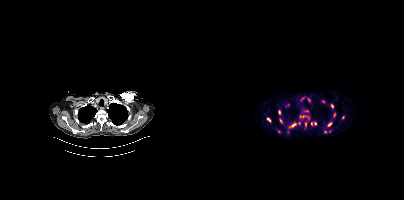
Coordinates are pixels of the whole 404×200 image, on the PET (right) panel. (showing 15 of 20 foci) PSMA-avid tumor lesion bounding boxes (x1, y1, x2, y2): x1=288 y1=122 x2=296 y2=128; x1=266 y1=117 x2=271 y2=122; x1=278 y1=110 x2=281 y2=114; x1=279 y1=118 x2=282 y2=123; x1=299 y1=115 x2=306 y2=117; x1=328 y1=122 x2=331 y2=126. Small PSMA-avid foci (2 to 4 PET voxels across) near (center x, center y): (332, 105); (311, 123); (305, 124); (334, 114); (343, 117); (299, 123); (279, 131); (323, 101); (288, 104).
modality: PSMA PET/CT | tracer: [18F]PSMA-1007 | view: axial | PET matrix: 200×200